- Paired axial CT (left) and PSMA PET (right), [18F]PSMA-1007 tracer
- acquired on Siemens Biograph mCT Flow 20
- PET matrix 200×200, 4.1 mm in-plane voxel size
- de-identified by setting a box covering the face to black before release
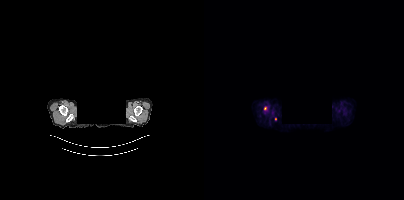
Findings: Coordinates are pixels of the whole 404×200 image, on the PET (right) panel. Small PSMA-avid foci (2 to 4 PET voxels across) near (center x, center y): (265, 108) | (275, 119).